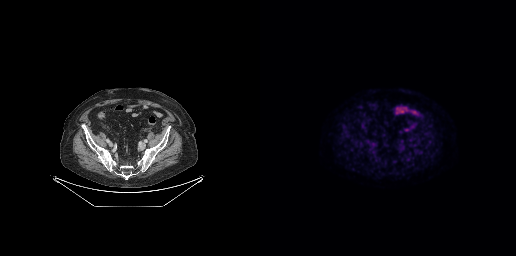
modality: PSMA PET/CT | tracer: [18F]PSMA-1007 | view: axial | PET matrix: 256×256
This slice has no annotated PSMA-avid lesion.